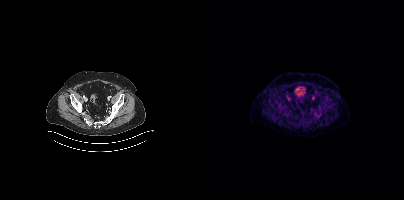
Technique: Two-panel axial: CT | PSMA PET, 18F tracer. acquired on Siemens Biograph mCT Flow 20.
Findings: No PSMA-avid tumor lesions on this slice.